Two-panel axial: CT | PSMA PET, 18F-PSMA tracer. Acquired on Siemens Biograph mCT Flow 20.
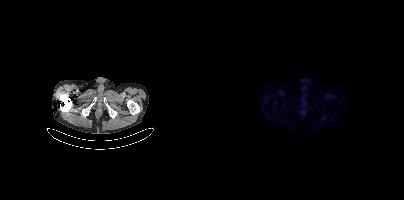
This slice has no annotated PSMA-avid lesion.